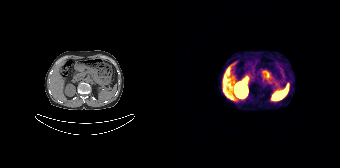
Paired axial CT (left) and PSMA PET (right), 68Ga tracer. Acquired on Siemens Biograph 64-4R TruePoint. Slice 102 of 195. PET matrix 168×168, 4.1 mm in-plane voxel size. This slice has no annotated PSMA-avid lesion.